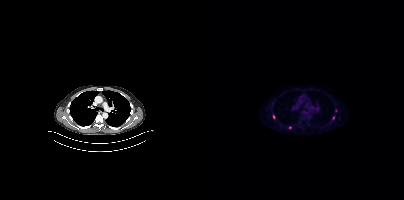
Coordinates are pixels of the whole 404×200 image, on the PET (right) panel. Small PSMA-avid foci (2 to 4 PET voxels across) near (center x, center y): (274, 116) / (333, 117) / (290, 127) / (335, 110). Left: CT. Right: PSMA PET, same axial level, 18F-PSMA tracer. Acquired on Siemens Biograph mCT Flow 20.